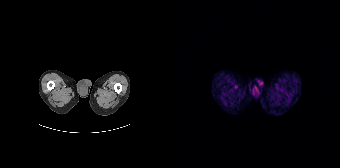
Findings: Negative for PSMA-avid disease on this slice.
Technique: Two-panel axial: CT | PSMA PET, 68Ga tracer. PET matrix 168×168, 4.1 mm in-plane voxel size.